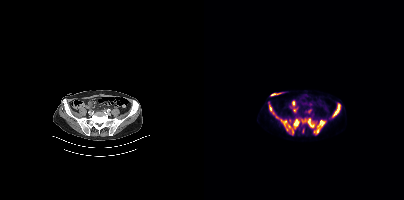
{"image_size":[404,200],"boxes_on":"pet_panel","coord_format":"x0,y0,x1,y1","partial":true,"lesion_bboxes":[[269,104,299,134],[302,118,314,127],[317,120,325,132],[333,104,340,116]],"modality":"PSMA PET/CT","view":"axial","tracer":"[18F]PSMA-1007"}